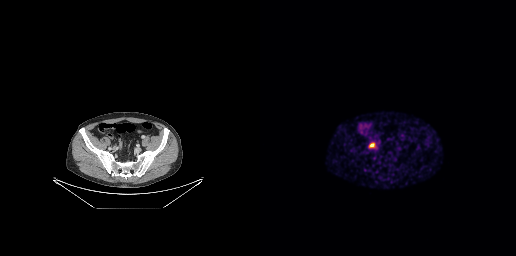
{"image_size":[516,256],"boxes_on":"pet_panel","coord_format":"x0,y0,x1,y1","lesion_bboxes":[[369,143,374,146]],"modality":"PSMA PET/CT","view":"axial","tracer":"68Ga-PSMA"}